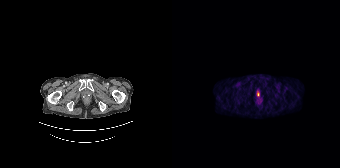
Left: CT. Right: PSMA PET, same axial level, 68Ga tracer. Acquired on Siemens Biograph 64-4R TruePoint. Slice 33 of 195. No tumor lesions annotated on this slice.